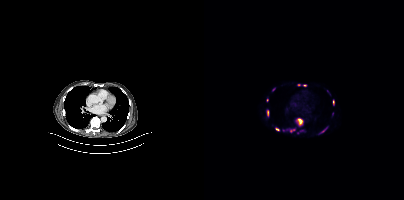
Coordinates are pixels of the whole 404×200 image, on the PET (right) panel. (showing 11 of 15 foci) PSMA-avid tumor lesion bounding boxes (x0, y0)-(x1, y1): (297, 118)-(302, 126); (290, 129)-(295, 132); (320, 127)-(327, 133); (266, 110)-(269, 115); (275, 128)-(279, 130); (333, 100)-(334, 104). Small PSMA-avid foci (2 to 4 PET voxels across) near (center x, center y): (304, 85); (267, 100); (299, 84); (273, 89); (297, 132).